Technique: Paired axial CT (left) and PSMA PET (right), 68Ga tracer. PET matrix 200×200, 4.1 mm in-plane voxel size.
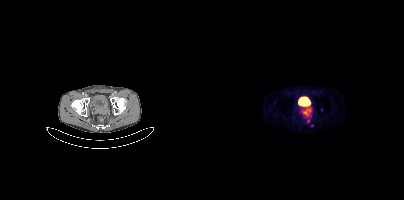
Findings: Coordinates are pixels of the whole 404×200 image, on the PET (right) panel. PSMA-avid tumor lesion bounding box (x0,y0,x1,y1): [302,107,311,116]. Small PSMA-avid focus (2 to 4 PET voxels across) near (center x, center y): (307, 121).